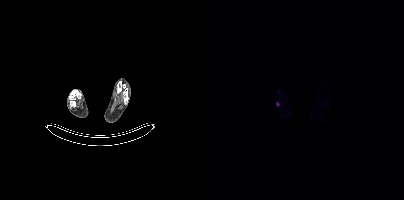
Coordinates are pixels of the whole 404×200 image, on the PET (right) panel. Small PSMA-avid focus (2 to 4 PET voxels across) near (center x, center y): (277, 104). Two-panel axial: CT | PSMA PET, 18F tracer. Slice position z = -1921 mm.